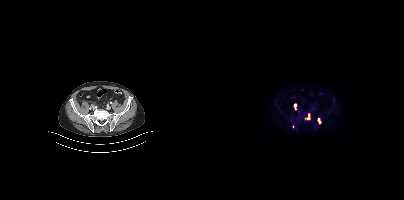
{"modality":"PSMA PET/CT","view":"axial","tracer":"18F-PSMA","image_size":[404,200],"boxes_on":"pet_panel","coord_format":"x0,y0,x1,y1","partial":true,"lesion_bboxes":[[294,104,296,109]],"small_foci_centers":[[308,115],[305,118],[318,119]]}